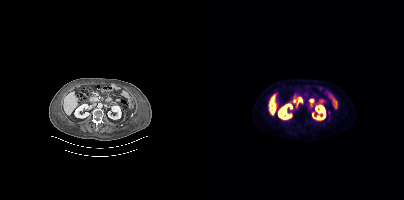
This slice has no annotated PSMA-avid lesion.